Paired axial CT (left) and PSMA PET (right), 18F-PSMA tracer. Acquired on Siemens Biograph mCT Flow 20. Slice 76 of 431.
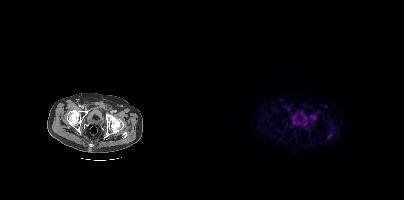
No tumor lesions annotated on this slice.